modality: PSMA PET/CT | tracer: 68Ga-PSMA | view: axial
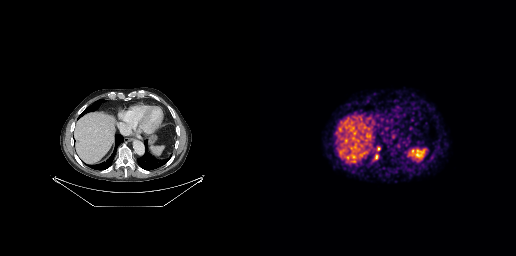
No PSMA-avid tumor lesions on this slice.